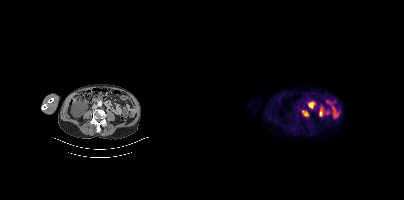
Coordinates are pixels of the whole 404×200 image, on the PET (right) panel. (showing 1 of 2 foci) PSMA-avid tumor lesion bounding box (x1, y1, x2, y2): x1=302 y1=110 x2=308 y2=116.